Two-panel axial: CT | PSMA PET, 68Ga-PSMA tracer. Acquired on GE Discovery 690. PET matrix 256×256, 2.7 mm in-plane voxel size.
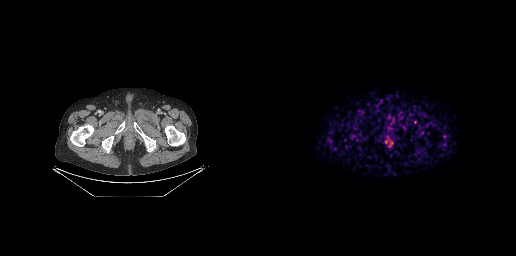
No tumor lesions annotated on this slice.